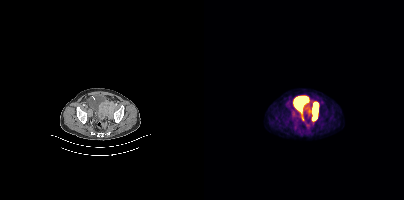
Coordinates are pixels of the whole 404×200 image, on the PET (right) panel. PSMA-avid tumor lesion bounding box (x0, y0)-(x1, y1): (312, 102)-(318, 120). Small PSMA-avid focus (2 to 4 PET voxels across) near (center x, center y): (307, 112).